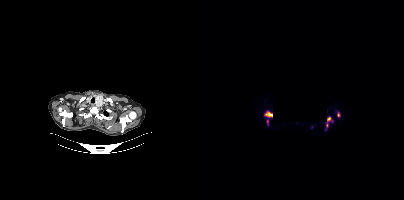
Any black rectangle here is a de-identification mask.
Coordinates are pixels of the whole 404×200 image, on the PET (right) panel. (showing 3 of 4 foci) PSMA-avid tumor lesion bounding boxes (x0, y0)-(x1, y1): (264, 110)-(272, 125); (326, 117)-(330, 127); (337, 112)-(339, 116).